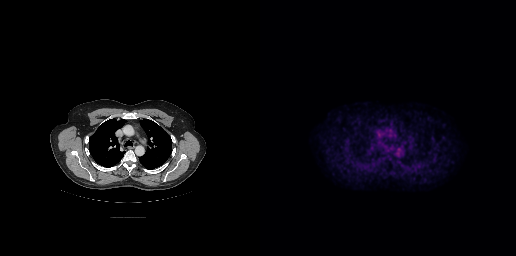
Negative for PSMA-avid disease on this slice.